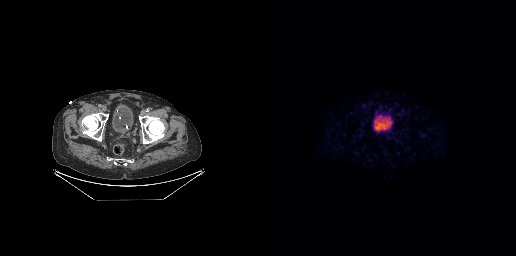
{"modality":"PSMA PET/CT","view":"axial","tracer":"18F-PSMA","image_size":[516,256],"boxes_on":"pet_panel","coord_format":"x0,y0,x1,y1","psma_avid_lesions":false}